Left: CT. Right: PSMA PET, same axial level, 18F tracer. Slice 12 of 401. PET matrix 200×200, 4.1 mm in-plane voxel size.
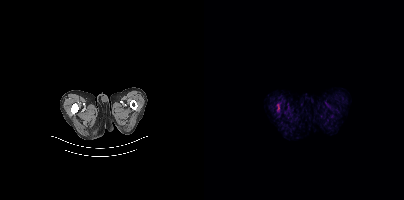
Coordinates are pixels of the whole 404×200 image, on the PET (right) panel. PSMA-avid tumor lesion bounding box (x0,y0,x1,y1): [277,104,279,111].